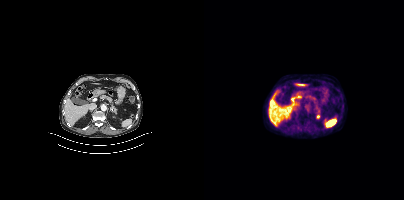
- Left: CT. Right: PSMA PET, same axial level, [18F]PSMA-1007 tracer
- slice position z = -1194 mm
- PET matrix 200×200, 4.1 mm in-plane voxel size
Findings: No PSMA-avid tumor lesions on this slice.